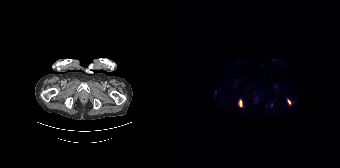
Paired axial CT (left) and PSMA PET (right), 18F tracer. Slice 31 of 165. PET matrix 168×168, 4.1 mm in-plane voxel size.
Coordinates are pixels of the whole 340×168 image, on the PET (right) panel. PSMA-avid tumor lesion bounding boxes:
| # | x0 | y0 | x1 | y1 |
|---|---|---|---|---|
| 1 | 238 | 99 | 242 | 107 |
| 2 | 287 | 99 | 290 | 104 |